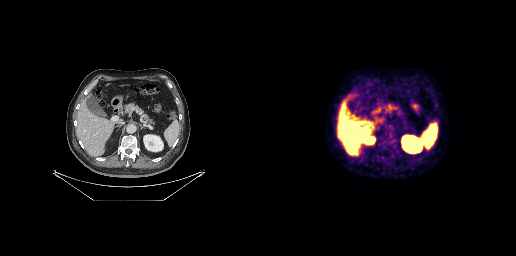
{"modality":"PSMA PET/CT","view":"axial","tracer":"[18F]PSMA-1007","image_size":[516,256],"boxes_on":"pet_panel","coord_format":"x0,y0,x1,y1","psma_avid_lesions":false}